modality: PSMA PET/CT | tracer: [18F]PSMA-1007 | view: axial | PET matrix: 200×200
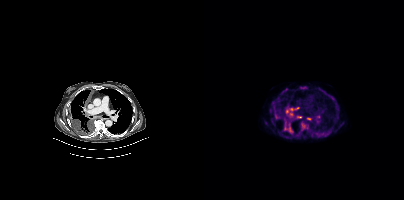
Coordinates are pixels of the whole 404×200 image, on the PET (right) panel. (showing 7 of 9 foci) PSMA-avid tumor lesion bounding boxes (x0, y0)-(x1, y1): (284, 124)-(293, 133); (300, 86)-(306, 89); (290, 108)-(295, 110). Small PSMA-avid foci (2 to 4 PET voxels across) near (center x, center y): (291, 114); (274, 112); (309, 118); (297, 107).